- Two-panel axial: CT | PSMA PET, 68Ga-PSMA tracer
- acquired on Siemens Biograph 64-4R TruePoint
- PET matrix 168×168, 4.1 mm in-plane voxel size
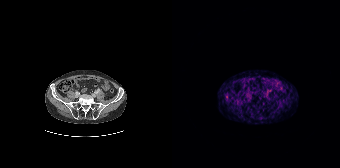
Findings: Negative for PSMA-avid disease on this slice.